modality: PSMA PET/CT | tracer: 68Ga-PSMA | view: axial
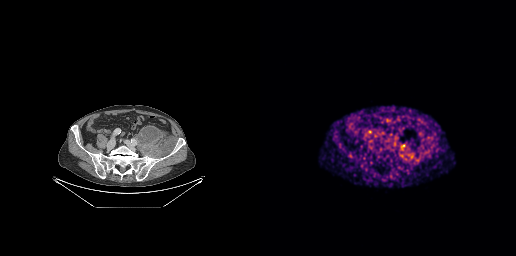
Coordinates are pixels of the whole 516×256 image, on the PET (right) panel. PSMA-avid tumor lesion bounding box (x0,y0,x1,y1): [407,153,413,158].